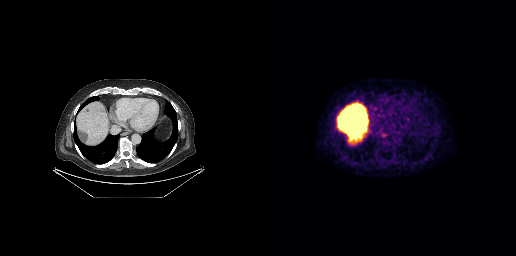
Paired axial CT (left) and PSMA PET (right), [18F]PSMA-1007 tracer. PET matrix 256×256, 2.7 mm in-plane voxel size. Coordinates are pixels of the whole 516×256 image, on the PET (right) panel. Small PSMA-avid focus (2 to 4 PET voxels across) near (center x, center y): (350, 95).